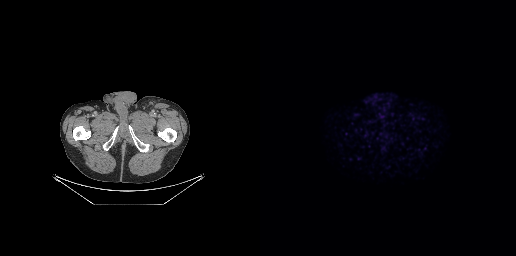
{"modality":"PSMA PET/CT","view":"axial","tracer":"[18F]PSMA-1007","image_size":[516,256],"boxes_on":"pet_panel","coord_format":"x0,y0,x1,y1","psma_avid_lesions":false}